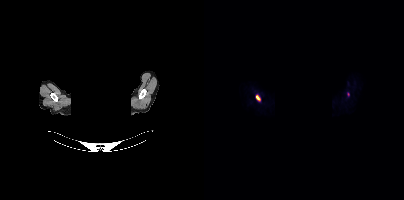
Technique: Paired axial CT (left) and PSMA PET (right), 18F tracer. acquired on Siemens Biograph mCT Flow 20. slice 357 of 395.
Note: Head region blanked for anonymization (face removed).
Findings: Coordinates are pixels of the whole 404×200 image, on the PET (right) panel. (showing 1 of 2 foci) PSMA-avid tumor lesion bounding box (x0, y0)-(x1, y1): (256, 95)-(260, 101).